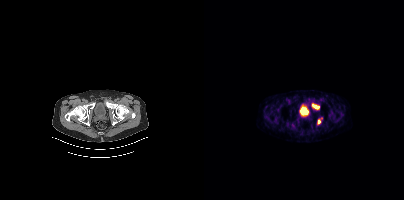
{"modality":"PSMA PET/CT","view":"axial","tracer":"68Ga-PSMA","image_size":[404,200],"boxes_on":"pet_panel","coord_format":"x0,y0,x1,y1","partial":true,"lesion_bboxes":[[312,103,319,109],[317,119,320,124]]}